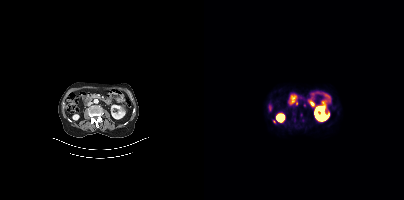
Coordinates are pixels of the whole 404×200 image, on the PET (right) panel. Small PSMA-avid foci (2 to 4 PET voxels across) near (center x, center y): (274, 121) / (304, 105). Two-panel axial: CT | PSMA PET, 68Ga tracer. PET matrix 200×200, 4.1 mm in-plane voxel size.